Left: CT. Right: PSMA PET, same axial level, [18F]PSMA-1007 tracer. Acquired on Siemens Biograph mCT Flow 20.
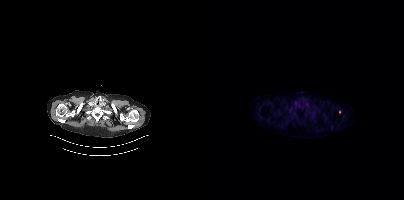
Coordinates are pixels of the whole 404×200 image, on the PET (right) panel. Small PSMA-avid focus (2 to 4 PET voxels across) near (center x, center y): (339, 112).